modality: PSMA PET/CT | tracer: [68Ga]Ga-PSMA-11 | view: axial
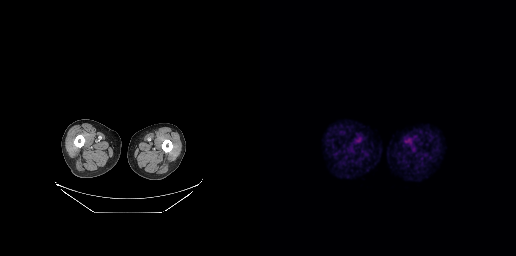
No tumor lesions annotated on this slice.